Two-panel axial: CT | PSMA PET, 18F-PSMA tracer. Slice 200 of 299. PET matrix 256×256, 2.7 mm in-plane voxel size.
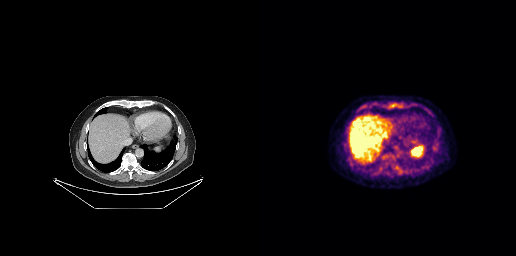
Coordinates are pixels of the whole 516×256 image, on the PET (right) panel. Small PSMA-avid focus (2 to 4 PET voxels across) near (center x, center y): (395, 104).